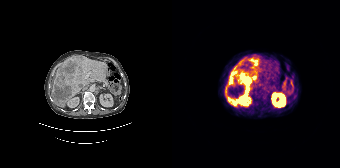
Coordinates are pixels of the whole 340×168 image, on the PET (right) panel. PSMA-avid tumor lesion bounding boxes:
| # | x0 | y0 | x1 | y1 |
|---|---|---|---|---|
| 1 | 225 | 54 | 258 | 105 |
Small PSMA-avid focus (2 to 4 PET voxels across) near (center x, center y): (246, 59).
Left: CT. Right: PSMA PET, same axial level, 68Ga tracer.